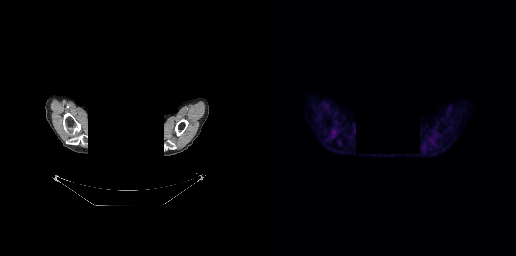
{"modality":"PSMA PET/CT","view":"axial","tracer":"18F","image_size":[516,256],"boxes_on":"pet_panel","coord_format":"x0,y0,x1,y1","redaction":"head region blacked out before release","psma_avid_lesions":false}